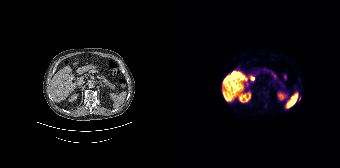
Findings: Coordinates are pixels of the whole 340×168 image, on the PET (right) panel. Small PSMA-avid focus (2 to 4 PET voxels across) near (center x, center y): (299, 99).
Technique: Paired axial CT (left) and PSMA PET (right), 18F tracer.